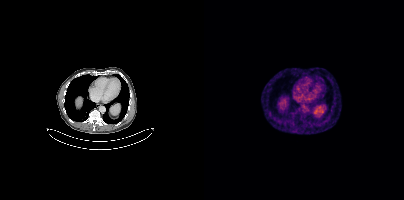
Findings: Negative for PSMA-avid disease on this slice.
- Left: CT. Right: PSMA PET, same axial level, 68Ga-PSMA tracer
- acquired on Siemens Biograph mCT Flow 20
- slice 281 of 452